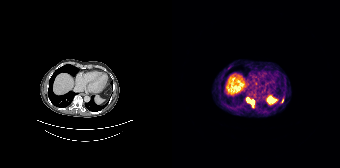
Coordinates are pixels of the whole 340×168 image, on the PET (right) panel. PSMA-avid tumor lesion bounding boxes:
| # | x0 | y0 | x1 | y1 |
|---|---|---|---|---|
| 1 | 246 | 98 | 253 | 107 |
Small PSMA-avid focus (2 to 4 PET voxels across) near (center x, center y): (282, 101).
Two-panel axial: CT | PSMA PET, [68Ga]Ga-PSMA-11 tracer. Slice position z = -564 mm. PET matrix 168×168, 4.1 mm in-plane voxel size.